redaction: rectangular block over head set to black | modality: PSMA PET/CT | tracer: [18F]PSMA-1007 | view: axial | PET matrix: 200×200
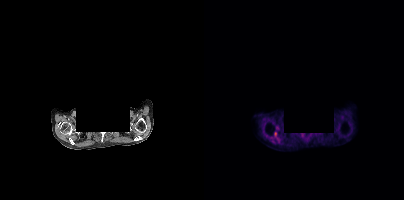
Coordinates are pixels of the whole 404×200 image, on the PET (right) panel. Small PSMA-avid focus (2 to 4 PET voxels across) near (center x, center y): (275, 133).